Paired axial CT (left) and PSMA PET (right), 18F-PSMA tracer. Acquired on Siemens Biograph mCT Flow 20. Slice position z = -958 mm.
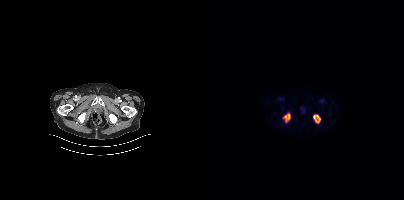
Coordinates are pixels of the whole 404×200 image, on the PET (right) panel. PSMA-avid tumor lesion bounding boxes:
| # | x0 | y0 | x1 | y1 |
|---|---|---|---|---|
| 1 | 313 | 115 | 320 | 122 |
| 2 | 284 | 114 | 290 | 121 |